modality: PSMA PET/CT | tracer: 18F-PSMA | view: axial
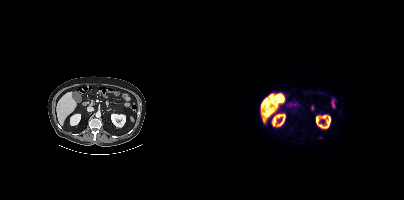
Negative for PSMA-avid disease on this slice.